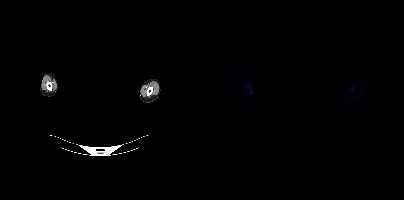
Face de-identified by blanking a block of the head. Paired axial CT (left) and PSMA PET (right), [18F]PSMA-1007 tracer. Acquired on Siemens Biograph mCT Flow 20. Slice 411 of 423. No PSMA-avid tumor lesions on this slice.